- Left: CT. Right: PSMA PET, same axial level, 18F tracer
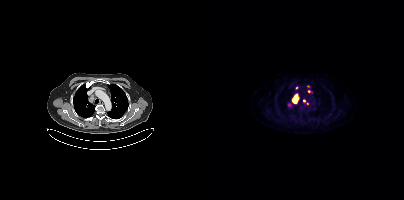
Findings: Coordinates are pixels of the whole 404×200 image, on the PET (right) panel. (showing 1 of 2 foci) PSMA-avid tumor lesion bounding box (x0, y0)-(x1, y1): (292, 96)-(298, 102).